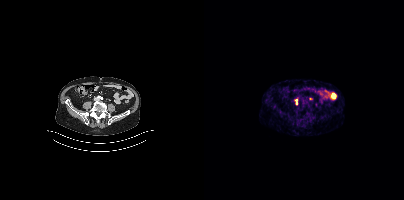
- Left: CT. Right: PSMA PET, same axial level, 68Ga tracer
- acquired on Siemens Biograph mCT Flow 20
- PET matrix 200×200, 4.1 mm in-plane voxel size
Findings: Coordinates are pixels of the whole 404×200 image, on the PET (right) panel. PSMA-avid tumor lesion bounding box (x1, y1, x2, y2): x1=295 y1=98 x2=297 y2=104. Small PSMA-avid focus (2 to 4 PET voxels across) near (center x, center y): (310, 98).